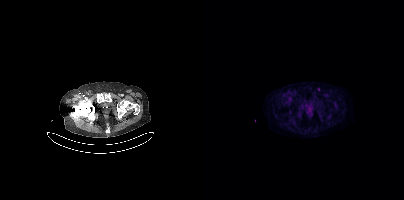
{"modality":"PSMA PET/CT","view":"axial","tracer":"18F-PSMA","image_size":[404,200],"boxes_on":"pet_panel","coord_format":"x0,y0,x1,y1","partial":true,"lesion_bboxes":[],"small_foci_centers":[[318,89]]}